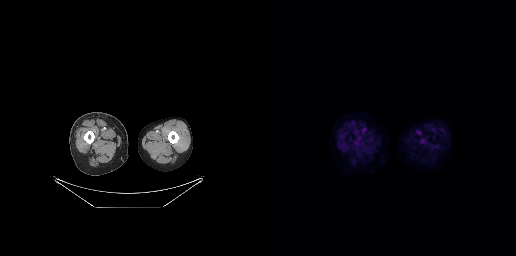
{"modality":"PSMA PET/CT","view":"axial","tracer":"18F","image_size":[516,256],"boxes_on":"pet_panel","coord_format":"x0,y0,x1,y1","psma_avid_lesions":false}